Technique: Paired axial CT (left) and PSMA PET (right), 18F-PSMA tracer. acquired on Siemens Biograph mCT Flow 20.
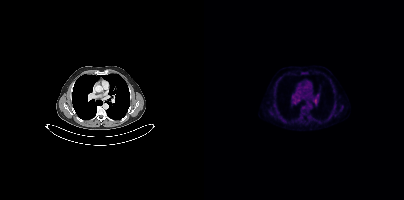
Findings: This slice has no annotated PSMA-avid lesion.